modality: PSMA PET/CT | tracer: 18F-PSMA | view: axial | PET matrix: 200×200
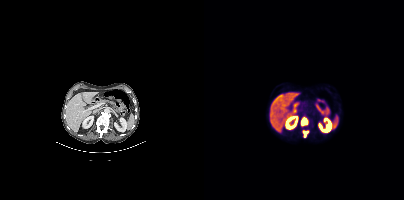
Coordinates are pixels of the whole 404×200 image, on the PET (right) panel. PSMA-avid tumor lesion bounding boxes (x0, y0)-(x1, y1): (301, 118)-(307, 125) / (303, 131)-(308, 136).